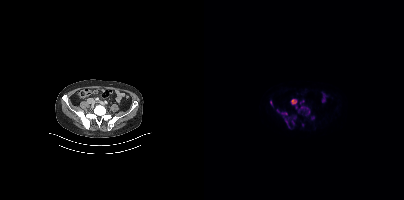
Paired axial CT (left) and PSMA PET (right), [18F]PSMA-1007 tracer. Slice 128 of 395. Coordinates are pixels of the whole 404×200 image, on the PET (right) panel. PSMA-avid tumor lesion bounding boxes (x0, y0)-(x1, y1): (284, 115)-(296, 128); (298, 105)-(309, 115); (276, 109)-(287, 116); (291, 99)-(297, 104); (310, 115)-(315, 119); (302, 123)-(304, 127); (270, 101)-(272, 105).